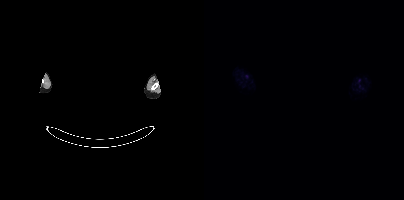
No PSMA-avid tumor lesions on this slice. The face region was removed for patient privacy by blanking a rectangle over the head. Left: CT. Right: PSMA PET, same axial level, 18F tracer. Acquired on Siemens Biograph mCT Flow 20. PET matrix 200×200, 4.1 mm in-plane voxel size.